modality: PSMA PET/CT | tracer: [18F]PSMA-1007 | view: axial | PET matrix: 200×200
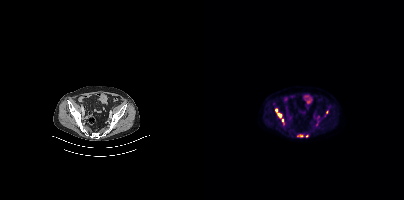
Coordinates are pixels of the whole 404×200 image, on the PET (right) panel. (showing 5 of 6 foci) PSMA-avid tumor lesion bounding boxes (x1, y1, x2, y2): x1=275 y1=108 x2=281 y2=117 | x1=297 y1=134 x2=303 y2=137. Small PSMA-avid foci (2 to 4 PET voxels across) near (center x, center y): (282, 120) | (307, 136) | (326, 112).